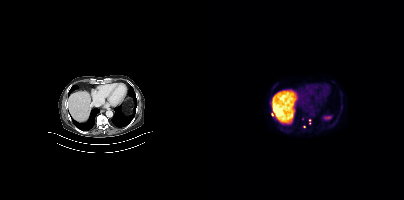
Only PSMA-avid lesion pieces thinner than 2 PET voxels on this slice (not listed).
modality: PSMA PET/CT | tracer: 18F-PSMA | view: axial | PET matrix: 200×200